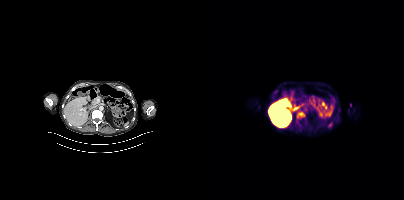
Coordinates are pixels of the whole 404×200 image, on the PET (right) panel. PSMA-avid tumor lesion bounding box (x0,y0,x1,y1): [297,111,304,117].